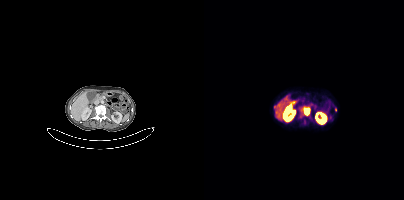
Coordinates are pixels of the whole 404×200 image, on the PET (right) panel. PSMA-avid tumor lesion bounding box (x0,y0,x1,y1): [304,108,309,115]. Small PSMA-avid foci (2 to 4 PET voxels across) near (center x, center y): (275, 107) (335, 109).